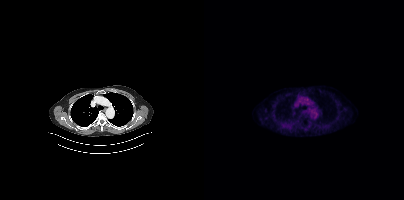
Negative for PSMA-avid disease on this slice.